Technique: Paired axial CT (left) and PSMA PET (right), 18F-PSMA tracer. slice position z = -572 mm.
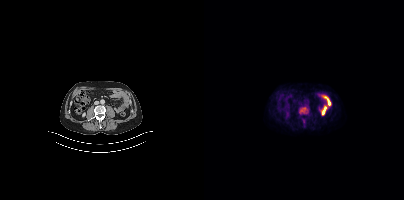
Findings: Coordinates are pixels of the whole 404×200 image, on the PET (right) panel. PSMA-avid tumor lesion bounding box (x1, y1, x2, y2): x1=300 y1=107 x2=307 y2=113.